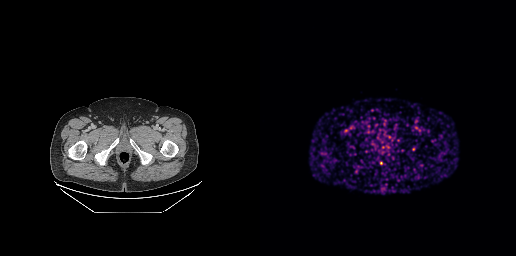
Negative for PSMA-avid disease on this slice.